Left: CT. Right: PSMA PET, same axial level, 68Ga-PSMA tracer. PET matrix 200×200, 4.1 mm in-plane voxel size.
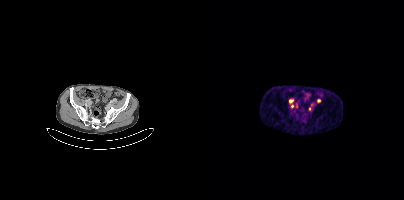
Coordinates are pixels of the whole 404×200 image, on the PET (right) panel. PSMA-avid tumor lesion bounding box (x0,y0,x1,y1): [289,99,293,103]. Small PSMA-avid foci (2 to 4 PET voxels across) near (center x, center y): (318, 100); (296, 105); (292, 106); (309, 108); (311, 104).